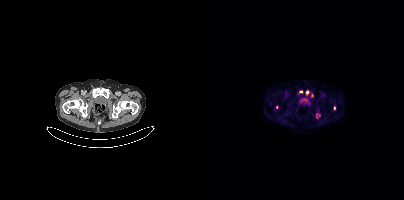
{"modality":"PSMA PET/CT","view":"axial","tracer":"18F-PSMA","image_size":[404,200],"boxes_on":"pet_panel","coord_format":"x0,y0,x1,y1","partial":true,"lesion_bboxes":[[306,91,309,95]],"small_foci_centers":[[277,107],[334,107],[301,91]]}